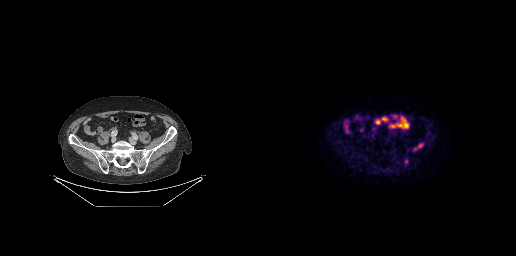
Coordinates are pixels of the whole 516×256 image, on the PET (right) panel. PSMA-avid tumor lesion bounding boxes:
| # | x0 | y0 | x1 | y1 |
|---|---|---|---|---|
| 1 | 418 | 143 | 422 | 147 |
Small PSMA-avid foci (2 to 4 PET voxels across) near (center x, center y): (415, 149); (406, 161).
Two-panel axial: CT | PSMA PET, [18F]PSMA-1007 tracer.